Two-panel axial: CT | PSMA PET, 18F-PSMA tracer. Acquired on Siemens Biograph mCT Flow 20. Slice 171 of 454. PET matrix 200×200, 4.1 mm in-plane voxel size.
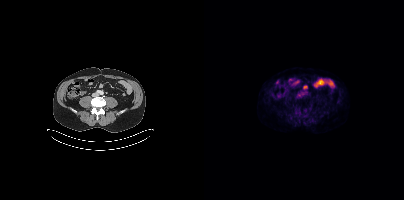
This slice has no annotated PSMA-avid lesion.